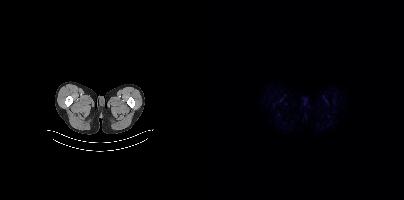
Technique: Two-panel axial: CT | PSMA PET, 18F tracer. acquired on Siemens Biograph mCT Flow 20.
Findings: Negative for PSMA-avid disease on this slice.